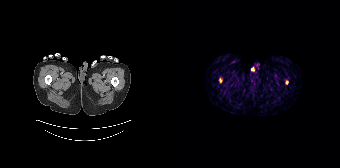
{"modality":"PSMA PET/CT","view":"axial","tracer":"68Ga-PSMA","image_size":[340,168],"boxes_on":"pet_panel","coord_format":"x0,y0,x1,y1","lesion_bboxes":[[219,78,221,82]],"small_foci_centers":[[286,82]]}